Technique: Two-panel axial: CT | PSMA PET, 18F tracer. acquired on Siemens Biograph mCT Flow 20. PET matrix 200×200, 4.1 mm in-plane voxel size.
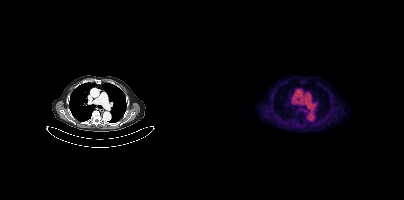
Findings: No PSMA-avid tumor lesions on this slice.